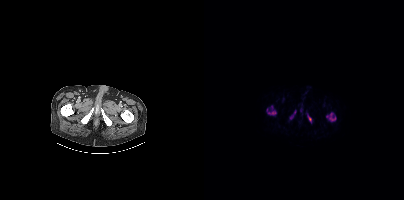
Technique: Paired axial CT (left) and PSMA PET (right), 18F-PSMA tracer. slice position z = -1697 mm. PET matrix 200×200, 4.1 mm in-plane voxel size.
Findings: Coordinates are pixels of the whole 404×200 image, on the PET (right) panel. PSMA-avid tumor lesion bounding boxes (x0,y0,x1,y1): [326,112,336,121] [266,105,276,115] [307,113,311,123]. Small PSMA-avid foci (2 to 4 PET voxels across) near (center x, center y): (291, 116) (294, 112).